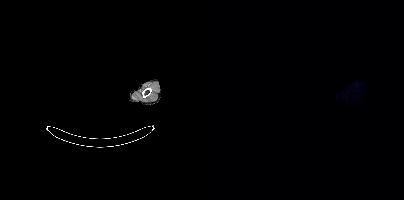
{"modality":"PSMA PET/CT","view":"axial","tracer":"18F","image_size":[404,200],"boxes_on":"pet_panel","coord_format":"x0,y0,x1,y1","psma_avid_lesions":false,"redaction":"head region blanked (face removed)"}